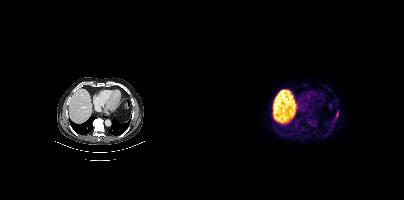
Findings: Coordinates are pixels of the whole 404×200 image, on the PET (right) panel. (showing 1 of 2 foci) PSMA-avid tumor lesion bounding box (x0,y0,x1,y1): [335,113,337,119].
- Left: CT. Right: PSMA PET, same axial level, 18F tracer
- acquired on Siemens Biograph mCT Flow 20